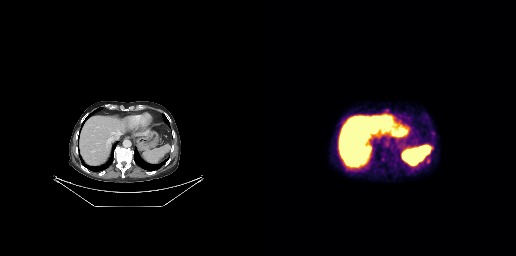
Technique: Two-panel axial: CT | PSMA PET, 18F-PSMA tracer. slice 154 of 263.
Findings: Coordinates are pixels of the whole 516×256 image, on the PET (right) panel. (showing 1 of 2 foci) Small PSMA-avid focus (2 to 4 PET voxels across) near (center x, center y): (386, 111).